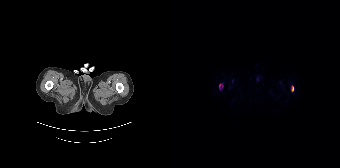
Two-panel axial: CT | PSMA PET, 18F-PSMA tracer. Slice 17 of 165. PET matrix 168×168, 4.1 mm in-plane voxel size. Coordinates are pixels of the whole 340×168 image, on the PET (right) panel. PSMA-avid tumor lesion bounding boxes (x0, y0)-(x1, y1): (219, 84)-(222, 89) / (292, 86)-(293, 91).